Paired axial CT (left) and PSMA PET (right), [18F]PSMA-1007 tracer. Acquired on Siemens Biograph mCT Flow 20. PET matrix 200×200, 4.1 mm in-plane voxel size.
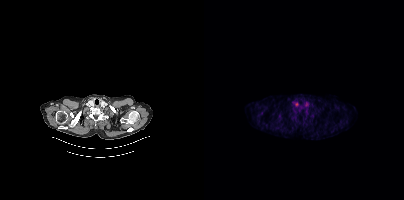
Negative for PSMA-avid disease on this slice.